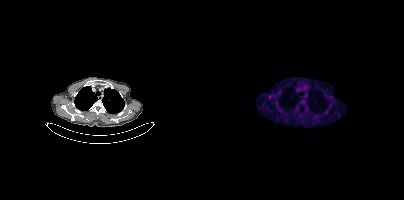
Coordinates are pixels of the whole 404×200 image, on the PET (right) panel. Small PSMA-avid foci (2 to 4 PET voxels across) near (center x, center y): (269, 97) / (331, 96). Paired axial CT (left) and PSMA PET (right), [18F]PSMA-1007 tracer.